- Two-panel axial: CT | PSMA PET, [18F]PSMA-1007 tracer
- acquired on Siemens Biograph mCT Flow 20
- slice position z = -1529 mm
- PET matrix 200×200, 4.1 mm in-plane voxel size
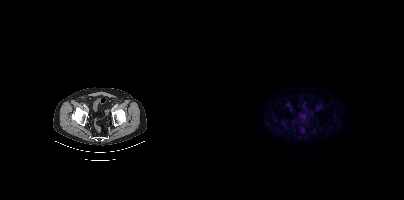
Findings: No PSMA-avid tumor lesions on this slice.